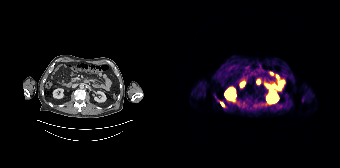
Technique: Left: CT. Right: PSMA PET, same axial level, [68Ga]Ga-PSMA-11 tracer.
Findings: Coordinates are pixels of the whole 340×168 image, on the PET (right) panel. PSMA-avid tumor lesion bounding box (x0, y0)-(x1, y1): (220, 102)-(224, 106).